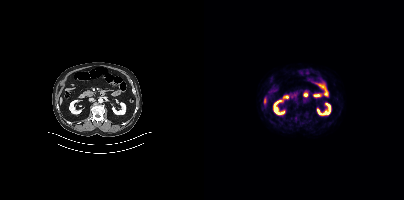
Technique: Paired axial CT (left) and PSMA PET (right), [18F]PSMA-1007 tracer. slice position z = -750 mm. PET matrix 200×200, 4.1 mm in-plane voxel size.
Findings: This slice has no annotated PSMA-avid lesion.